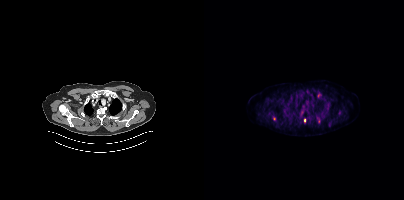
{"modality":"PSMA PET/CT","view":"axial","tracer":"18F","image_size":[404,200],"boxes_on":"pet_panel","coord_format":"x0,y0,x1,y1","partial":true,"lesion_bboxes":[[317,93,321,97]],"small_foci_centers":[[304,120],[329,124],[274,118],[307,91]]}